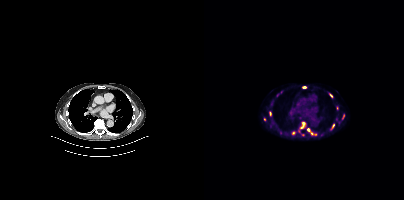
Paired axial CT (left) and PSMA PET (right), 18F tracer. PET matrix 200×200, 4.1 mm in-plane voxel size. Coordinates are pixels of the whole 404×200 image, on the PET (right) panel. (showing 9 of 12 foci) PSMA-avid tumor lesion bounding boxes (x0, y0)-(x1, y1): (329, 93)-(332, 97) / (331, 124)-(334, 129). Small PSMA-avid foci (2 to 4 PET voxels across) near (center x, center y): (293, 132) / (304, 87) / (270, 113) / (308, 129) / (303, 123) / (343, 116) / (264, 119).